modality: PSMA PET/CT | tracer: [18F]PSMA-1007 | view: axial | PET matrix: 200×200
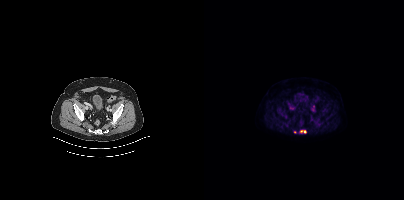
Coordinates are pixels of the whole 404×200 image, on the PET (right) panel. PSMA-avid tumor lesion bounding box (x0,y0,x1,y1): [300,130,306,133]. Small PSMA-avid focus (2 to 4 PET voxels across) near (center x, center y): (294, 131).